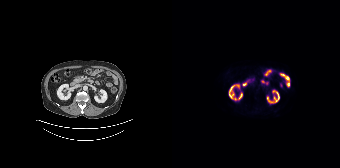
{"modality":"PSMA PET/CT","view":"axial","tracer":"[18F]PSMA-1007","image_size":[340,168],"boxes_on":"pet_panel","coord_format":"x0,y0,x1,y1","psma_avid_lesions":false}